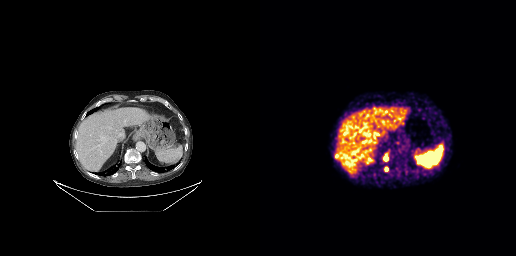
Findings: Coordinates are pixels of the whole 516×256 image, on the PET (right) panel. (showing 3 of 4 foci) PSMA-avid tumor lesion bounding box (x1, y1, x2, y2): x1=384 y1=167 x2=388 y2=171. Small PSMA-avid foci (2 to 4 PET voxels across) near (center x, center y): (385, 158); (386, 153).
Technique: Paired axial CT (left) and PSMA PET (right), [68Ga]Ga-PSMA-11 tracer. acquired on GE Discovery 690. PET matrix 256×256, 2.7 mm in-plane voxel size.